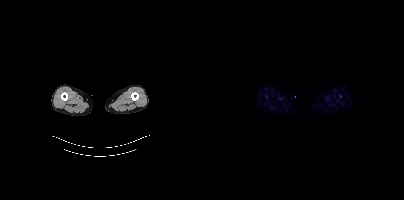
{"image_size":[404,200],"boxes_on":"pet_panel","coord_format":"x0,y0,x1,y1","psma_avid_lesions":false,"modality":"PSMA PET/CT","view":"axial","tracer":"18F-PSMA"}